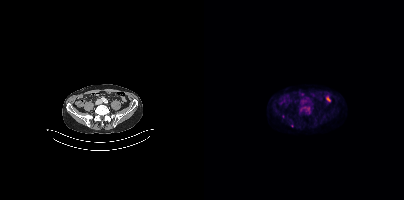
Left: CT. Right: PSMA PET, same axial level, 18F-PSMA tracer. Slice 131 of 423. PET matrix 200×200, 4.1 mm in-plane voxel size. Coordinates are pixels of the whole 404×200 image, on the PET (right) panel. (showing 3 of 5 foci) Small PSMA-avid foci (2 to 4 PET voxels across) near (center x, center y): (308, 108); (300, 112); (283, 116).